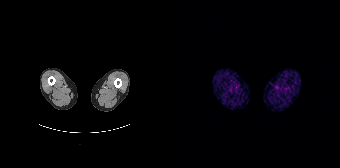
Two-panel axial: CT | PSMA PET, 68Ga tracer. Slice 8 of 195. PET matrix 168×168, 4.1 mm in-plane voxel size. This slice has no annotated PSMA-avid lesion.